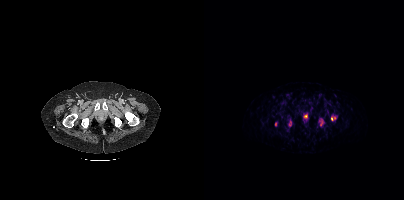
Paired axial CT (left) and PSMA PET (right), 68Ga tracer. Acquired on Siemens Biograph mCT Flow 20. Slice position z = 281 mm. PET matrix 200×200, 4.1 mm in-plane voxel size.
Coordinates are pixels of the whole 404×200 image, on the PET (right) panel. PSMA-avid tumor lesion bounding boxes:
| # | x0 | y0 | x1 | y1 |
|---|---|---|---|---|
| 1 | 319 | 119 | 323 | 125 |
Small PSMA-avid foci (2 to 4 PET voxels across) near (center x, center y): (331, 119); (305, 116); (275, 124).